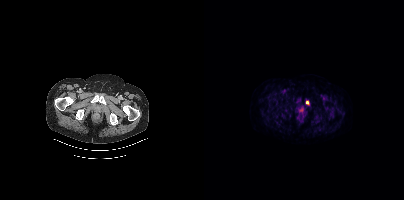
Findings: Coordinates are pixels of the whole 404×200 image, on the PET (right) panel. PSMA-avid tumor lesion bounding box (x0,y0,x1,y1): [306,100,309,104].
- Paired axial CT (left) and PSMA PET (right), 18F-PSMA tracer
- acquired on Siemens Biograph mCT Flow 20
- slice position z = -882 mm
- PET matrix 200×200, 4.1 mm in-plane voxel size